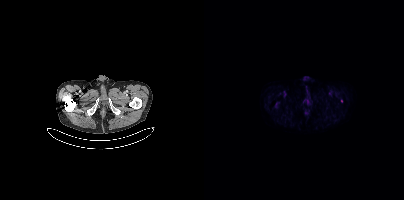
{"modality":"PSMA PET/CT","view":"axial","tracer":"18F","image_size":[404,200],"boxes_on":"pet_panel","coord_format":"x0,y0,x1,y1","lesion_bboxes":[],"small_foci_centers":[[341,101]]}